- Left: CT. Right: PSMA PET, same axial level, 18F-PSMA tracer
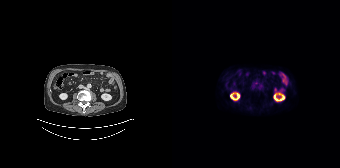
Findings: This slice has no annotated PSMA-avid lesion.